Two-panel axial: CT | PSMA PET, [18F]PSMA-1007 tracer. Slice position z = -983 mm.
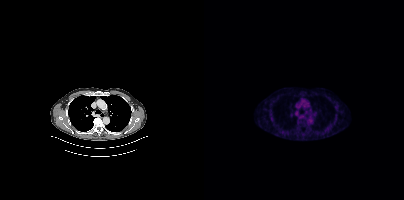
Coordinates are pixels of the whole 404×200 image, on the PET (right) panel. (showing 1 of 2 foci) Small PSMA-avid focus (2 to 4 PET voxels across) near (center x, center y): (271, 118).